Privacy masking over the head, with the pixels inside a rectangle set to black.
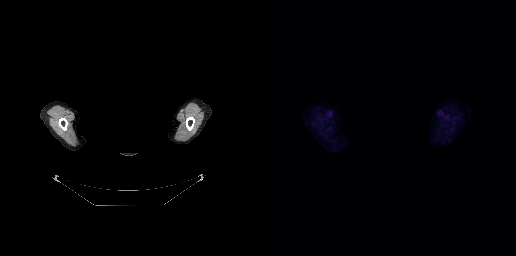
No tumor lesions annotated on this slice.